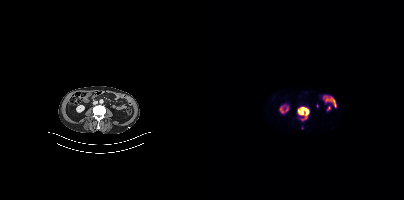
modality: PSMA PET/CT | tracer: 18F | view: axial
Coordinates are pixels of the whole 404×200 image, on the PET (right) panel. (showing 1 of 2 foci) PSMA-avid tumor lesion bounding box (x1, y1, x2, y2): x1=297 y1=107 x2=309 y2=120.